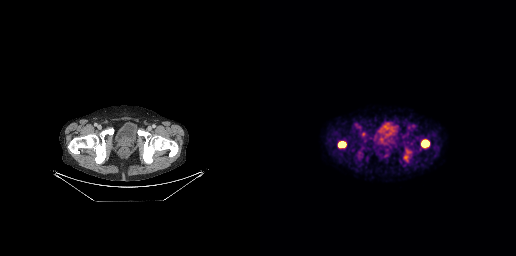
Findings: Coordinates are pixels of the whole 516×256 image, on the PET (right) panel. (showing 2 of 3 foci) PSMA-avid tumor lesion bounding boxes (x1, y1, x2, y2): x1=421 y1=139 x2=429 y2=147 | x1=338 y1=141 x2=345 y2=147.
- Two-panel axial: CT | PSMA PET, [18F]PSMA-1007 tracer
- slice position z = -727 mm
- PET matrix 256×256, 2.7 mm in-plane voxel size